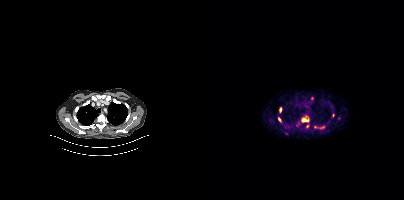
Findings: Coordinates are pixels of the whole 404×200 image, on the PET (right) panel. (showing 6 of 8 foci) PSMA-avid tumor lesion bounding boxes (x1, y1, x2, y2): x1=301 y1=116 x2=309 y2=122 / x1=279 y1=107 x2=281 y2=112 / x1=278 y1=117 x2=281 y2=122. Small PSMA-avid foci (2 to 4 PET voxels across) near (center x, center y): (307, 126) / (315, 127) / (322, 127).
Technique: Two-panel axial: CT | PSMA PET, [18F]PSMA-1007 tracer. acquired on Siemens Biograph mCT Flow 20. PET matrix 200×200, 4.1 mm in-plane voxel size.